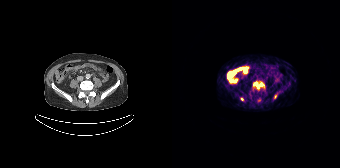
Coordinates are pixels of the whole 340×168 image, on the PET (right) panel. PSMA-avid tumor lesion bounding box (x0,y0,x1,y1): [253,81,264,88]. Small PSMA-avid foci (2 to 4 PET voxels across) near (center x, center y): (275, 96) (242, 99).